Technique: Two-panel axial: CT | PSMA PET, 18F-PSMA tracer. slice position z = -684 mm. PET matrix 200×200, 4.1 mm in-plane voxel size.
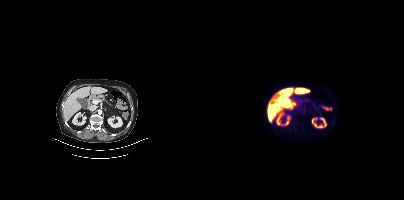
Findings: Negative for PSMA-avid disease on this slice.